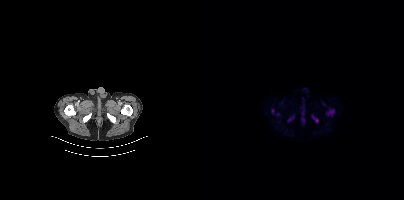
{"modality":"PSMA PET/CT","view":"axial","tracer":"18F-PSMA","image_size":[404,200],"boxes_on":"pet_panel","coord_format":"x0,y0,x1,y1","partial":true,"lesion_bboxes":[[326,109,334,115],[312,115,318,122],[288,117,293,121]]}